Technique: Two-panel axial: CT | PSMA PET, [18F]PSMA-1007 tracer. acquired on Siemens Biograph mCT Flow 20. slice 348 of 431.
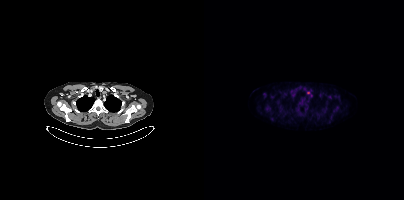
Findings: Coordinates are pixels of the whole 404×200 image, on the PET (right) panel. Small PSMA-avid focus (2 to 4 PET voxels across) near (center x, center y): (308, 92).